modality: PSMA PET/CT | tracer: [18F]PSMA-1007 | view: axial | PET matrix: 256×256
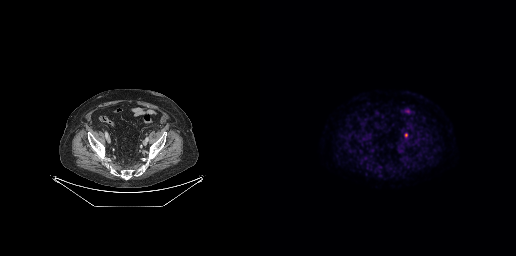
Coordinates are pixels of the whole 516×256 image, on the PET (right) panel. PSMA-avid tumor lesion bounding box (x0, y0)-(x1, y1): (405, 133)-(407, 137).